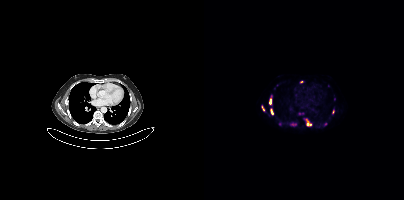
- Paired axial CT (left) and PSMA PET (right), 68Ga-PSMA tracer
- acquired on Siemens Biograph mCT Flow 20
- PET matrix 200×200, 4.1 mm in-plane voxel size
Findings: Coordinates are pixels of the whole 404×200 image, on the PET (right) panel. (showing 12 of 15 foci) PSMA-avid tumor lesion bounding boxes (x1, y1, x2, y2): x1=323 y1=122 x2=327 y2=126 | x1=306 y1=119 x2=309 y2=125 | x1=290 y1=123 x2=294 y2=125 | x1=262 y1=106 x2=264 y2=111 | x1=271 y1=109 x2=272 y2=113. Small PSMA-avid foci (2 to 4 PET voxels across) near (center x, center y): (280, 123) | (271, 96) | (270, 101) | (333, 112) | (302, 81) | (274, 88) | (329, 117).